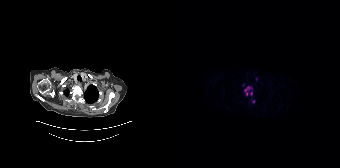
Coordinates are pixels of the whole 340×168 image, on the PET (right) panel. PSMA-avid tumor lesion bounding boxes (partial; 1 more focus not listed):
| # | x0 | y0 | x1 | y1 |
|---|---|---|---|---|
| 1 | 244 | 86 | 252 | 96 |
Small PSMA-avid foci (2 to 4 PET voxels across) near (center x, center y): (253, 101); (256, 79).
Left: CT. Right: PSMA PET, same axial level, [18F]PSMA-1007 tracer. Slice 139 of 165.